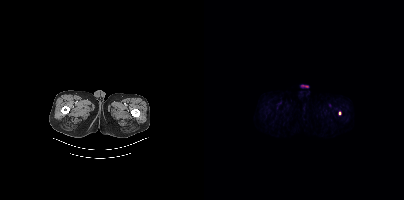
Technique: Two-panel axial: CT | PSMA PET, 18F tracer.
Findings: Coordinates are pixels of the whole 404×200 image, on the PET (right) panel. Small PSMA-avid focus (2 to 4 PET voxels across) near (center x, center y): (339, 113).